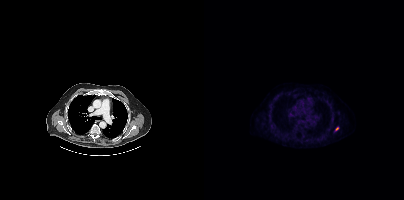
Coordinates are pixels of the whole 404×200 image, on the PET (right) panel. Small PSMA-avid focus (2 to 4 PET voxels across) near (center x, center y): (337, 129).